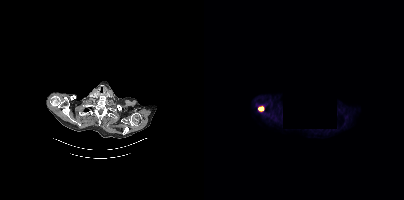
Coordinates are pixels of the whole 404×200 image, on the PET (right) panel. PSMA-avid tumor lesion bounding box (x1, y1, x2, y2): x1=258 y1=106 x2=264 y2=111. Any black rectangle here is a de-identification mask. Two-panel axial: CT | PSMA PET, 18F tracer. PET matrix 200×200, 4.1 mm in-plane voxel size.